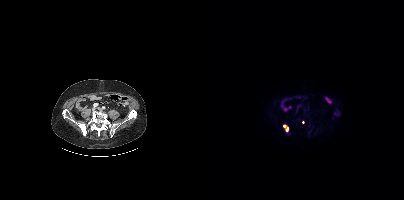
modality: PSMA PET/CT | tracer: [18F]PSMA-1007 | view: axial | PET matrix: 200×200
Coordinates are pixels of the whole 404×200 image, on the PET (right) panel. PSMA-avid tumor lesion bounding box (x1, y1, x2, y2): x1=283 y1=124 x2=288 y2=131. Small PSMA-avid focus (2 to 4 PET voxels across) near (center x, center y): (303, 122).